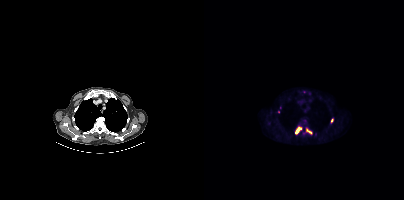
- Left: CT. Right: PSMA PET, same axial level, [18F]PSMA-1007 tracer
- acquired on Siemens Biograph mCT Flow 20
- PET matrix 200×200, 4.1 mm in-plane voxel size
Findings: Coordinates are pixels of the whole 404×200 image, on the PET (right) panel. (showing 3 of 6 foci) PSMA-avid tumor lesion bounding boxes (x0,y0,x1,y1): [295,127,302,133] [305,129,312,134]. Small PSMA-avid focus (2 to 4 PET voxels across) near (center x, center y): (332, 120).